A rectangle over the head was blacked out to remove identifiable facial features.
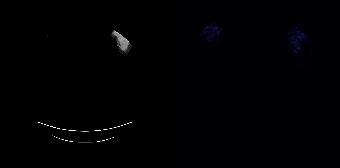
Negative for PSMA-avid disease on this slice.